- Left: CT. Right: PSMA PET, same axial level, 18F-PSMA tracer
- acquired on GE Discovery 690
- slice 50 of 263
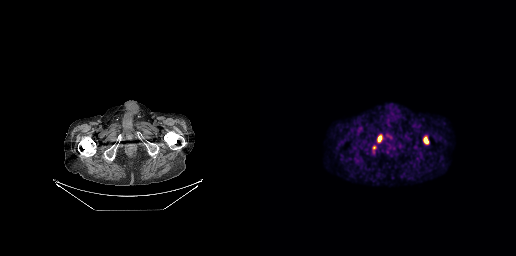
Findings: Coordinates are pixels of the whole 516×256 image, on the PET (right) panel. (showing 2 of 3 foci) PSMA-avid tumor lesion bounding boxes (x0, y0)-(x1, y1): (423, 137)-(428, 143) | (378, 135)-(381, 139).